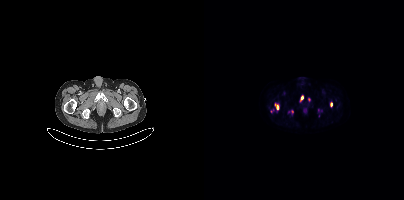
{"modality":"PSMA PET/CT","view":"axial","tracer":"18F","image_size":[404,200],"boxes_on":"pet_panel","coord_format":"x0,y0,x1,y1","lesion_bboxes":[[277,105,278,109],[331,102,332,106]],"small_foci_centers":[[302,97],[309,99],[291,111]]}